Technique: Left: CT. Right: PSMA PET, same axial level, 18F tracer. acquired on GE Discovery 690. slice 42 of 263.
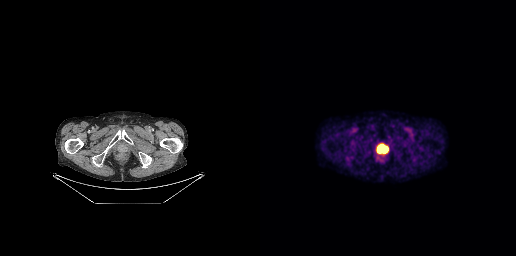
Findings: Coordinates are pixels of the whole 516×256 image, on the PET (right) panel. PSMA-avid tumor lesion bounding box (x0,y0,x1,y1): [377,144,388,153].